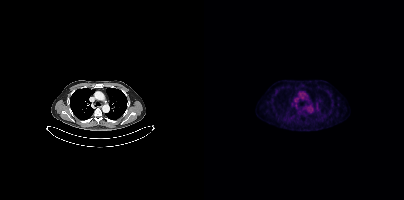
No tumor lesions annotated on this slice. Paired axial CT (left) and PSMA PET (right), [18F]PSMA-1007 tracer. PET matrix 200×200, 4.1 mm in-plane voxel size.